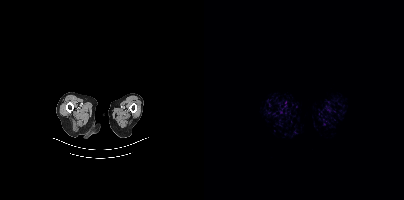
Findings: No PSMA-avid tumor lesions on this slice.
Technique: Two-panel axial: CT | PSMA PET, [68Ga]Ga-PSMA-11 tracer. slice 2 of 409. PET matrix 200×200, 4.1 mm in-plane voxel size.